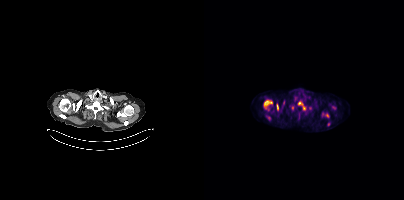
Coordinates are pixels of the whole 404×200 image, on the PET (right) panel. PSMA-avid tumor lesion bounding boxes (partial; 1 more focus not listed):
| # | x0 | y0 | x1 | y1 |
|---|---|---|---|---|
| 1 | 264 | 100 | 272 | 108 |
| 2 | 298 | 101 | 305 | 110 |
| 3 | 277 | 104 | 278 | 110 |
Small PSMA-avid foci (2 to 4 PET voxels across) near (center x, center y): (327, 115); (292, 107); (328, 124).
Two-panel axial: CT | PSMA PET, 18F-PSMA tracer. Slice 310 of 373.